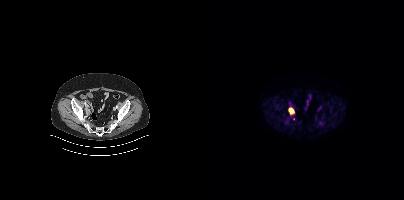
Coordinates are pixels of the whole 404×200 image, on the PET (right) panel. (showing 1 of 2 foci) PSMA-avid tumor lesion bounding box (x1, y1, x2, y2): x1=288 y1=107 x2=294 y2=114.